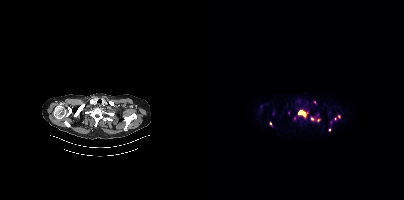
Coordinates are pixels of the whole 404×200 image, on the PET (right) panel. PSMA-avid tumor lesion bounding box (x0, y0)-(x1, y1): (298, 110)-(307, 117). Small PSMA-avid foci (2 to 4 PET voxels across) near (center x, center y): (312, 118); (339, 116); (318, 120); (335, 118); (270, 123); (329, 129); (314, 101). Left: CT. Right: PSMA PET, same axial level, 18F-PSMA tracer. Acquired on Siemens Biograph mCT Flow 20.